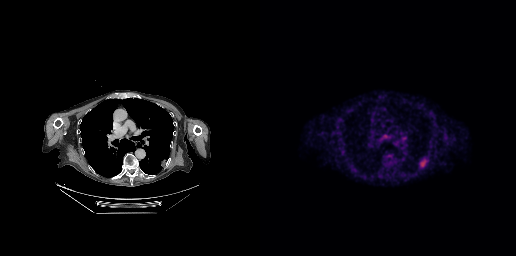
Left: CT. Right: PSMA PET, same axial level, 18F tracer. PET matrix 256×256, 2.7 mm in-plane voxel size. Coordinates are pixels of the whole 516×256 image, on the PET (right) panel. PSMA-avid tumor lesion bounding boxes (x0,y0,x1,y1): [382,134,388,139] [420,160,426,166].